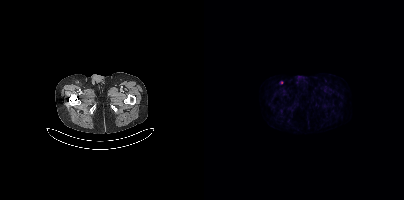
Coordinates are pixels of the whole 404×200 image, on the PET (right) panel. Small PSMA-avid focus (2 to 4 PET voxels across) near (center x, center y): (281, 82). Left: CT. Right: PSMA PET, same axial level, 18F-PSMA tracer. Acquired on Siemens Biograph mCT Flow 20.